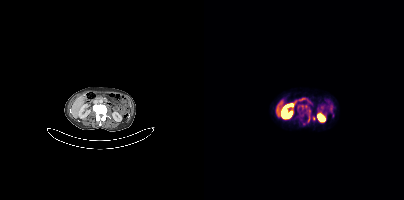
Technique: Left: CT. Right: PSMA PET, same axial level, 68Ga tracer.
Findings: Coordinates are pixels of the whole 404×200 image, on the PET (right) panel. PSMA-avid tumor lesion bounding box (x0,y0,x1,y1): [308,112,310,122]. Small PSMA-avid focus (2 to 4 PET voxels across) near (center x, center y): (314, 118).